The face region was removed for patient privacy by blanking a rectangle over the head. Two-panel axial: CT | PSMA PET, 18F-PSMA tracer. Slice position z = 310 mm. PET matrix 200×200, 4.1 mm in-plane voxel size.
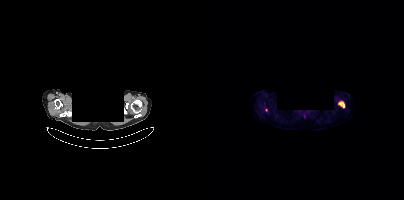
Coordinates are pixels of the whole 404×200 image, on the PET (right) panel. PSMA-avid tumor lesion bounding boxes:
| # | x0 | y0 | x1 | y1 |
|---|---|---|---|---|
| 1 | 338 | 101 | 345 | 107 |